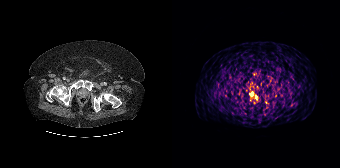
Coordinates are pixels of the whole 340×168 image, on the PET (right) panel. PSMA-avid tumor lesion bounding box (x1, y1, x2, y2): x1=249 y1=87 x2=256 y2=95.